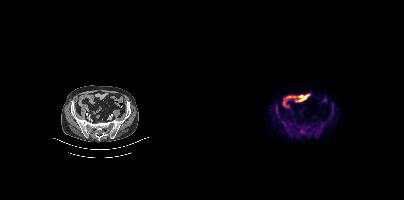
Findings: Coordinates are pixels of the whole 404×200 image, on the PET (right) panel. PSMA-avid tumor lesion bounding boxes (x0, y0)-(x1, y1): (300, 130)-(307, 134) | (330, 104)-(333, 117) | (275, 104)-(279, 116) | (282, 120)-(286, 126).
- Paired axial CT (left) and PSMA PET (right), [18F]PSMA-1007 tracer
- acquired on Siemens Biograph mCT Flow 20